- Paired axial CT (left) and PSMA PET (right), 18F-PSMA tracer
- slice position z = -428 mm
- PET matrix 200×200, 4.1 mm in-plane voxel size
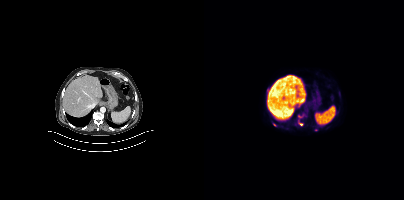
Findings: Coordinates are pixels of the whole 404×200 image, on the PET (right) panel. Small PSMA-avid foci (2 to 4 PET voxels across) near (center x, center y): (300, 124); (274, 124); (316, 129); (299, 116).